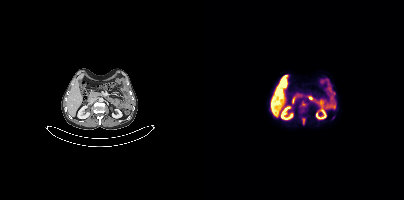
{"modality":"PSMA PET/CT","view":"axial","tracer":"18F","image_size":[404,200],"boxes_on":"pet_panel","coord_format":"x0,y0,x1,y1","lesion_bboxes":[[301,102,306,106]]}